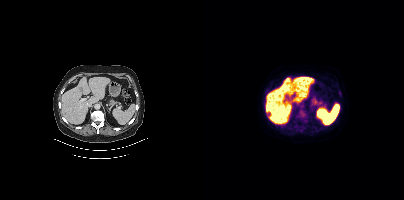
Left: CT. Right: PSMA PET, same axial level, 18F tracer. PET matrix 200×200, 4.1 mm in-plane voxel size. Coordinates are pixels of the whole 404×200 image, on the PET (right) panel. PSMA-avid tumor lesion bounding boxes (x0,y0,x1,y1): [296,110,307,121] [295,122,298,126] [338,91,341,95].